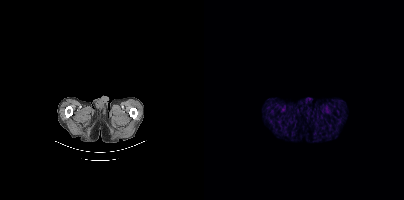
Negative for PSMA-avid disease on this slice. Left: CT. Right: PSMA PET, same axial level, 18F-PSMA tracer. Acquired on Siemens Biograph mCT Flow 20. Slice position z = -1528 mm. PET matrix 200×200, 4.1 mm in-plane voxel size.